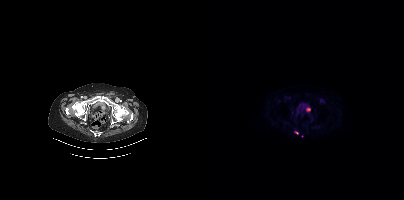
Coordinates are pixels of the whole 404×200 image, on the PET (right) panel. PSMA-avid tumor lesion bounding box (x0, y0)-(x1, y1): (306, 108)-(310, 111). Small PSMA-avid foci (2 to 4 PET voxels across) near (center x, center y): (297, 133); (302, 135).